Any black rectangle over the head is a privacy mask, not anatomy.
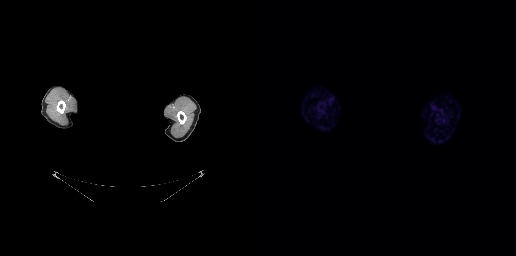
Negative for PSMA-avid disease on this slice.